- Paired axial CT (left) and PSMA PET (right), [18F]PSMA-1007 tracer
- acquired on Siemens Biograph mCT Flow 20
- slice 65 of 415
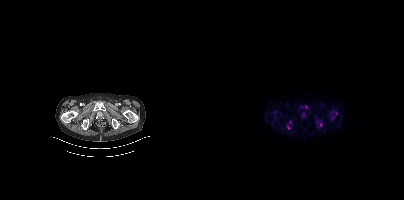
Findings: Coordinates are pixels of the whole 404×200 image, on the PET (right) panel. PSMA-avid tumor lesion bounding boxes (x0, y0)-(x1, y1): (320, 122)-(322, 126); (331, 112)-(337, 114). Small PSMA-avid foci (2 to 4 PET voxels across) near (center x, center y): (332, 117); (288, 127); (306, 106); (290, 122); (303, 114); (301, 106); (316, 121).